- Two-panel axial: CT | PSMA PET, [18F]PSMA-1007 tracer
- slice position z = -1172 mm
- PET matrix 200×200, 4.1 mm in-plane voxel size
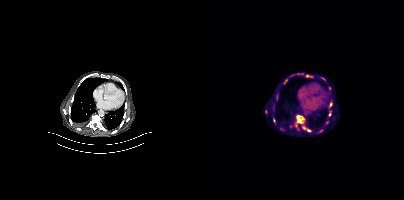
Findings: Coordinates are pixels of the whole 404×200 image, on the PET (right) panel. PSMA-avid tumor lesion bounding box (x0, y0)-(x1, y1): (296, 115)-(304, 123). Small PSMA-avid foci (2 to 4 PET voxels across) near (center x, center y): (308, 130) | (304, 127).